- Paired axial CT (left) and PSMA PET (right), [18F]PSMA-1007 tracer
- slice position z = -823 mm
- PET matrix 200×200, 4.1 mm in-plane voxel size
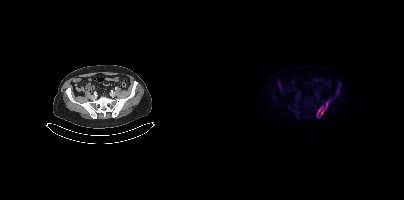
Findings: Coordinates are pixels of the whole 404×200 image, on the PET (right) panel. PSMA-avid tumor lesion bounding boxes (x1, y1, x2, y2): x1=316 y1=102 x2=328 y2=117; x1=337 y1=89 x2=339 y2=93.